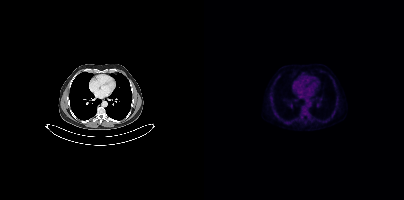
{"modality":"PSMA PET/CT","view":"axial","tracer":"[18F]PSMA-1007","image_size":[404,200],"boxes_on":"pet_panel","coord_format":"x0,y0,x1,y1","psma_avid_lesions":false}